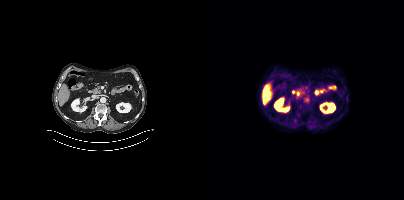
Findings: No tumor lesions annotated on this slice.
Technique: Left: CT. Right: PSMA PET, same axial level, 18F tracer. acquired on Siemens Biograph mCT Flow 20.